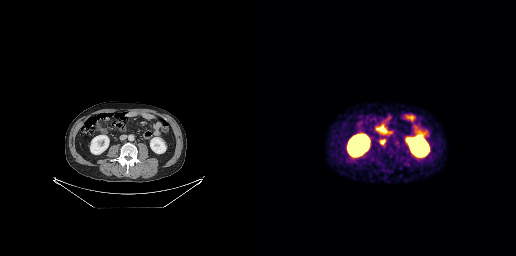
Coordinates are pixels of the whole 516×256 image, on the PET (right) panel. PSMA-avid tumor lesion bounding box (x0, y0)-(x1, y1): (380, 140)-(385, 144). Paired axial CT (left) and PSMA PET (right), 68Ga tracer. Slice position z = -620 mm.